Two-panel axial: CT | PSMA PET, 18F-PSMA tracer. Slice 170 of 450. PET matrix 200×200, 4.1 mm in-plane voxel size.
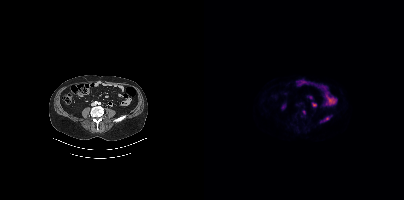
Coordinates are pixels of the whole 404×200 image, on the PET (right) panel. Small PSMA-avid foci (2 to 4 PET voxels across) near (center x, center y): (304, 112) (327, 118).